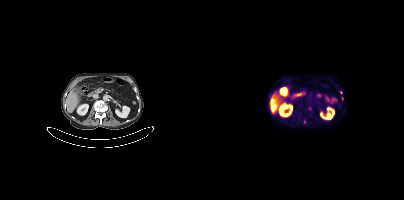
Coordinates are pixels of the whole 404×200 image, on the PET (right) panel. (showing 1 of 2 foci) Small PSMA-avid focus (2 to 4 PET voxels across) near (center x, center y): (342, 98).